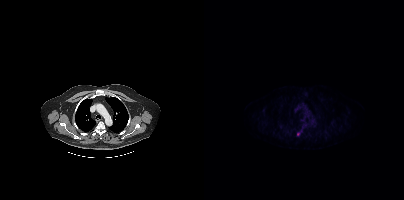
Coordinates are pixels of the whole 404×200 image, on the PET (right) panel. Small PSMA-avid focus (2 to 4 PET voxels across) near (center x, center y): (298, 134). Paired axial CT (left) and PSMA PET (right), [18F]PSMA-1007 tracer. Slice position z = -954 mm.